Left: CT. Right: PSMA PET, same axial level, 18F tracer. Slice 44 of 263.
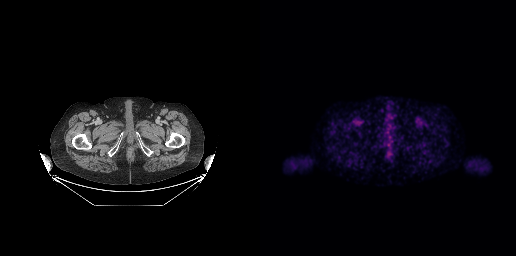
Negative for PSMA-avid disease on this slice.